Two-panel axial: CT | PSMA PET, 68Ga-PSMA tracer.
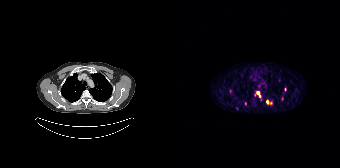
Coordinates are pixels of the whole 340×168 image, on the PET (right) panel. (showing 5 of 7 foci) PSMA-avid tumor lesion bounding boxes (x0,y0,x1,y1): [266,100,272,105] [254,91,260,97]. Small PSMA-avid foci (2 to 4 PET voxels across) near (center x, center y): (237, 108) (285, 89) (245, 103).